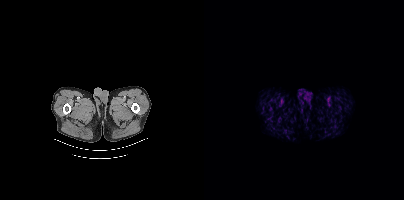
Findings: No PSMA-avid tumor lesions on this slice.
Technique: Paired axial CT (left) and PSMA PET (right), 18F tracer. slice 9 of 423. PET matrix 200×200, 4.1 mm in-plane voxel size.